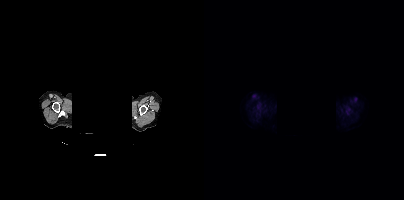
Left: CT. Right: PSMA PET, same axial level, [18F]PSMA-1007 tracer. Acquired on Siemens Biograph mCT Flow 20. De-identified by setting a box covering the face to black before release. Coordinates are pixels of the whole 404×200 image, on the PET (right) panel. Small PSMA-avid focus (2 to 4 PET voxels across) near (center x, center y): (355, 99).